Technique: Two-panel axial: CT | PSMA PET, 68Ga-PSMA tracer. acquired on Siemens Biograph 64-4R TruePoint. slice 126 of 195.
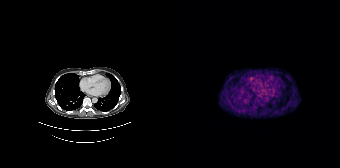
Findings: This slice has no annotated PSMA-avid lesion.